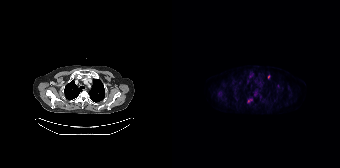
Technique: Paired axial CT (left) and PSMA PET (right), 18F-PSMA tracer.
Findings: Coordinates are pixels of the whole 340×168 image, on the PET (right) panel. (showing 3 of 4 foci) PSMA-avid tumor lesion bounding box (x1, y1, x2, y2): x1=277 y1=84 x2=279 y2=88. Small PSMA-avid foci (2 to 4 PET voxels across) near (center x, center y): (249, 100) | (268, 76).